modality: PSMA PET/CT | tracer: 18F-PSMA | view: axial | PET matrix: 200×200
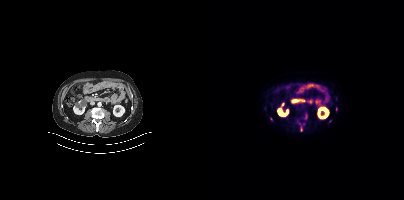
Coordinates are pixels of the whole 404×200 image, on the PET (right) panel. (showing 1 of 3 foci) PSMA-avid tumor lesion bounding box (x0, y0)-(x1, y1): (301, 127)-(302, 131).